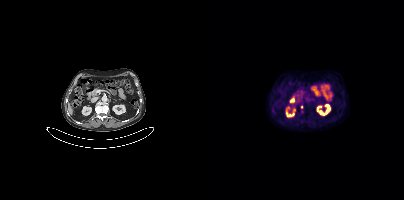
Two-panel axial: CT | PSMA PET, 18F-PSMA tracer. Only PSMA-avid lesion pieces thinner than 2 PET voxels on this slice (not listed).